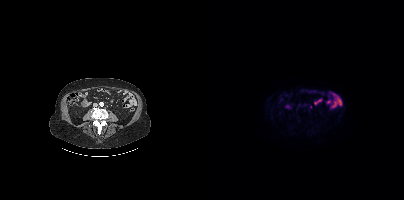
No tumor lesions annotated on this slice. Two-panel axial: CT | PSMA PET, [18F]PSMA-1007 tracer. Slice position z = -1288 mm.